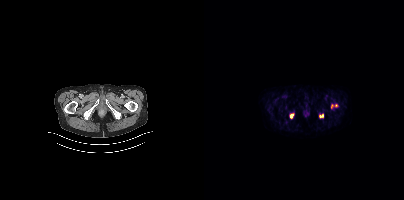
Findings: Coordinates are pixels of the whole 404×200 image, on the PET (right) panel. (showing 2 of 5 foci) PSMA-avid tumor lesion bounding boxes (x0, y0)-(x1, y1): (319, 114)-(323, 117) / (290, 114)-(293, 118).
- Two-panel axial: CT | PSMA PET, 18F-PSMA tracer
- slice position z = -1480 mm